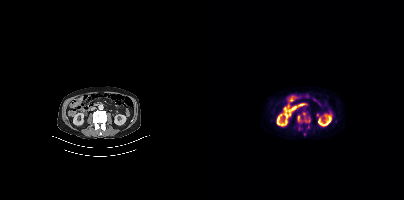
Coordinates are pixels of the whole 404×200 image, on the PET (right) panel. (showing 2 of 4 foci) PSMA-avid tumor lesion bounding boxes (x0, y0)-(x1, y1): (303, 113)-(310, 122) / (297, 115)-(302, 122).